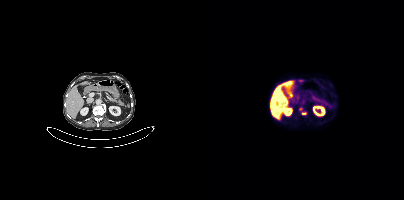
Findings: Coordinates are pixels of the whole 404×200 image, on the PET (right) panel. (showing 1 of 2 foci) PSMA-avid tumor lesion bounding box (x0, y0)-(x1, y1): (302, 112)-(306, 114).
- Two-panel axial: CT | PSMA PET, [18F]PSMA-1007 tracer
- slice position z = -542 mm
- PET matrix 200×200, 4.1 mm in-plane voxel size